- Paired axial CT (left) and PSMA PET (right), [18F]PSMA-1007 tracer
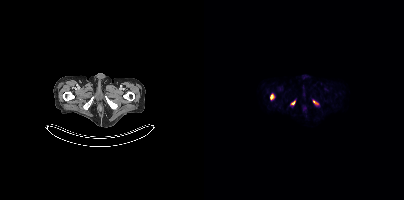
Findings: Coordinates are pixels of the whole 404×200 image, on the PET (right) panel. PSMA-avid tumor lesion bounding boxes (x0,y0,x1,y1): [270,94,273,99], [313,101,318,104]. Small PSMA-avid focus (2 to 4 PET voxels across) near (center x, center y): (293, 102).